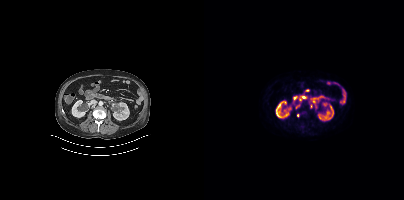
Coordinates are pixels of the whole 404×200 image, on the PET (right) panel. (showing 2 of 3 foci) Small PSMA-avid foci (2 to 4 PET voxels across) near (center x, center y): (297, 115) | (296, 107).